Paired axial CT (left) and PSMA PET (right), [18F]PSMA-1007 tracer. PET matrix 200×200, 4.1 mm in-plane voxel size.
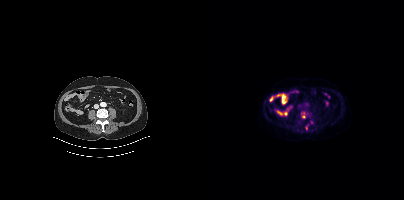
Coordinates are pixels of the whole 404×200 image, on the PET (right) panel. Small PSMA-avid focus (2 to 4 PET voxels across) near (center x, center y): (303, 116).